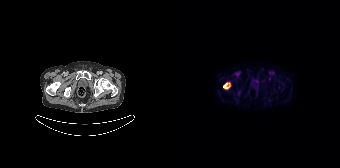
Two-panel axial: CT | PSMA PET, 18F tracer. Slice position z = -1400 mm. PET matrix 168×168, 4.1 mm in-plane voxel size.
Coordinates are pixels of the whole 340×168 image, on the PET (right) panel. PSMA-avid tumor lesion bounding boxes:
| # | x0 | y0 | x1 | y1 |
|---|---|---|---|---|
| 1 | 223 | 82 | 230 | 89 |